- Paired axial CT (left) and PSMA PET (right), 18F tracer
- acquired on Siemens Biograph mCT Flow 20
- slice 48 of 454
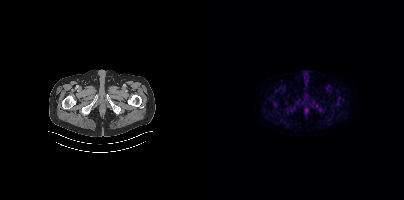
Findings: No PSMA-avid tumor lesions on this slice.